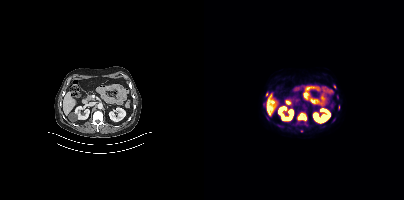
Technique: Two-panel axial: CT | PSMA PET, 18F tracer.
Findings: Coordinates are pixels of the whole 404×200 image, on the PET (right) panel. (showing 4 of 5 foci) PSMA-avid tumor lesion bounding box (x0, y0)-(x1, y1): (298, 114)-(306, 120). Small PSMA-avid foci (2 to 4 PET voxels across) near (center x, center y): (334, 86); (266, 94); (333, 120).